Left: CT. Right: PSMA PET, same axial level, 68Ga-PSMA tracer. PET matrix 168×168, 4.1 mm in-plane voxel size.
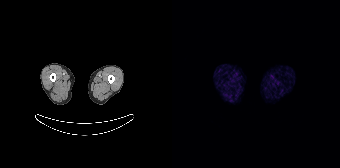
No tumor lesions annotated on this slice.